- Paired axial CT (left) and PSMA PET (right), 18F tracer
- acquired on Siemens Biograph mCT Flow 20
- slice 430 of 438
- the face region was removed for patient privacy by blanking a rectangle over the head
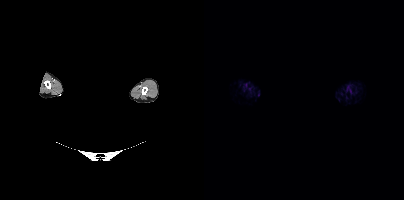
Findings: Negative for PSMA-avid disease on this slice.